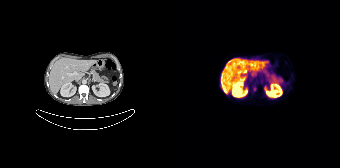
Findings: Coordinates are pixels of the whole 340×168 image, on the PET (right) panel. Small PSMA-avid focus (2 to 4 PET voxels across) near (center x, center y): (254, 88).
- Paired axial CT (left) and PSMA PET (right), 18F tracer
- slice position z = 1682 mm